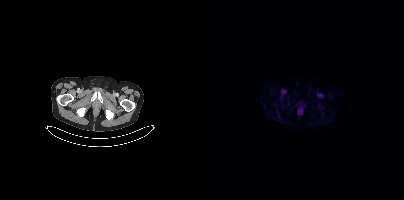
No PSMA-avid tumor lesions on this slice. Left: CT. Right: PSMA PET, same axial level, 18F-PSMA tracer. Slice 50 of 431. PET matrix 200×200, 4.1 mm in-plane voxel size.